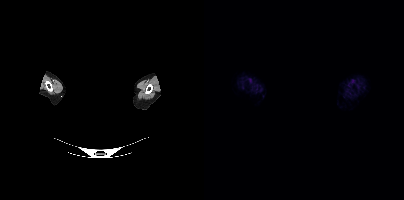
{"modality":"PSMA PET/CT","view":"axial","tracer":"18F","image_size":[404,200],"boxes_on":"pet_panel","coord_format":"x0,y0,x1,y1","de-identification":"facial region redacted","psma_avid_lesions":false}